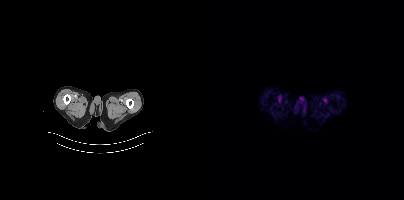
modality: PSMA PET/CT | tracer: 18F-PSMA | view: axial | PET matrix: 200×200
No PSMA-avid tumor lesions on this slice.